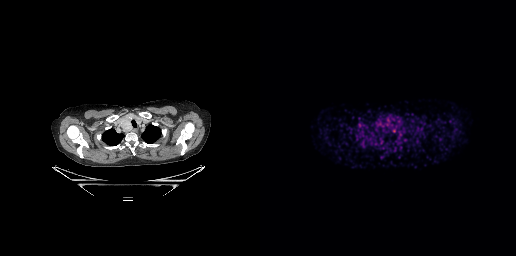
No tumor lesions annotated on this slice. Left: CT. Right: PSMA PET, same axial level, 68Ga tracer. Slice position z = -316 mm.